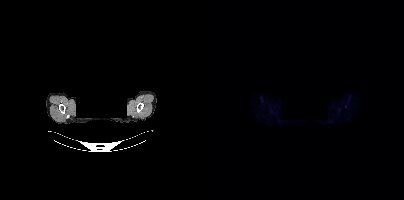
Two-panel axial: CT | PSMA PET, [18F]PSMA-1007 tracer. Slice position z = -288 mm. PET matrix 200×200, 4.1 mm in-plane voxel size. The head region is masked for de-identification. This slice has no annotated PSMA-avid lesion.